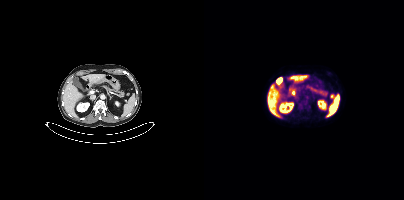
- Two-panel axial: CT | PSMA PET, [18F]PSMA-1007 tracer
- acquired on Siemens Biograph mCT Flow 20
- slice 230 of 429
Findings: Coordinates are pixels of the whole 404×200 image, on the PET (right) panel. PSMA-avid tumor lesion bounding box (x0, y0)-(x1, y1): (330, 94)-(334, 98).